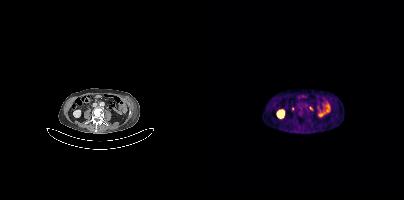
Two-panel axial: CT | PSMA PET, [68Ga]Ga-PSMA-11 tracer. Negative for PSMA-avid disease on this slice.